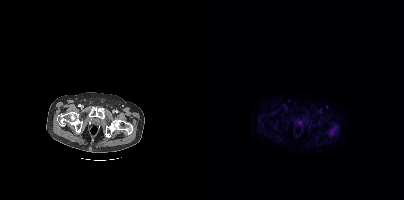
Two-panel axial: CT | PSMA PET, 18F-PSMA tracer. PET matrix 200×200, 4.1 mm in-plane voxel size. No tumor lesions annotated on this slice.